Facial anatomy redacted by setting a rectangular region of the head to black.
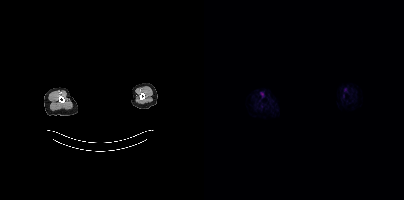
Negative for PSMA-avid disease on this slice.